modality: PSMA PET/CT | tracer: 18F | view: axial
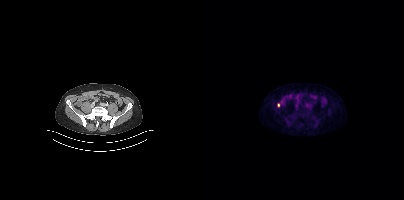
Coordinates are pixels of the whole 404×200 image, on the PET (right) panel. Small PSMA-avid focus (2 to 4 PET voxels across) near (center x, center y): (278, 105).